Face de-identified by blanking a block of the head.
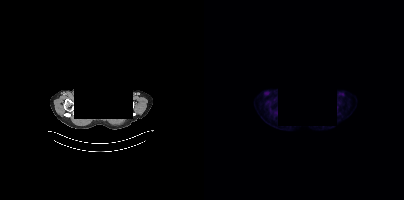
This slice has no annotated PSMA-avid lesion.